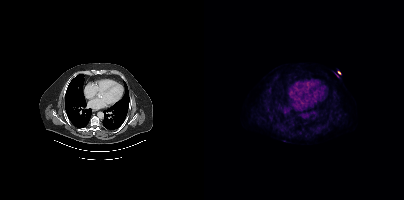
No PSMA-avid tumor lesions on this slice.